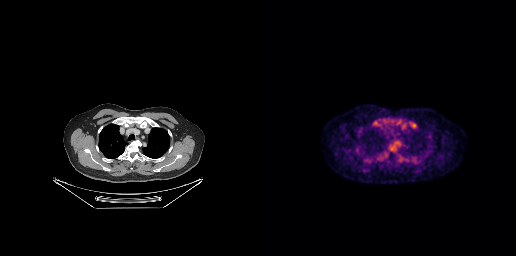
Negative for PSMA-avid disease on this slice.